Paired axial CT (left) and PSMA PET (right), 68Ga-PSMA tracer.
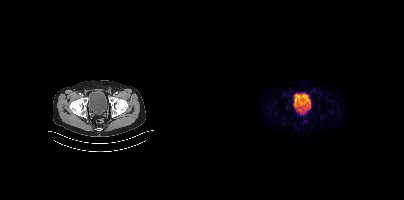
Negative for PSMA-avid disease on this slice.